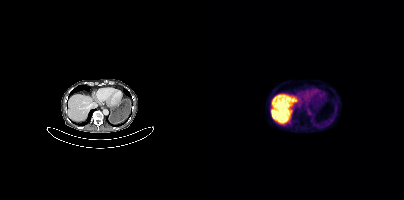
{"modality":"PSMA PET/CT","view":"axial","tracer":"18F","image_size":[404,200],"boxes_on":"pet_panel","coord_format":"x0,y0,x1,y1","psma_avid_lesions":false}